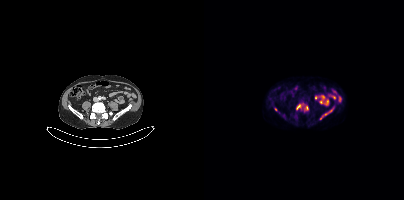
Coordinates are pixels of the whole 404×200 image, on the PET (right) panel. PSMA-avid tumor lesion bounding boxes (x1, y1, x2, y2): x1=323 y1=107 x2=334 y2=115 | x1=296 y1=104 x2=301 y2=109 | x1=305 y1=106 x2=308 y2=110. Small PSMA-avid foci (2 to 4 PET voxels across) near (center x, center y): (321, 117) | (276, 109).
modality: PSMA PET/CT | tracer: [18F]PSMA-1007 | view: axial | PET matrix: 200×200